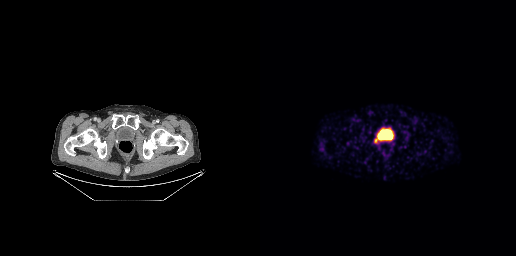
- Two-panel axial: CT | PSMA PET, [68Ga]Ga-PSMA-11 tracer
- PET matrix 256×256, 2.7 mm in-plane voxel size
Findings: Coordinates are pixels of the whole 516×256 image, on the PET (right) panel. PSMA-avid tumor lesion bounding box (x0, y0)-(x1, y1): (375, 138)-(377, 142).